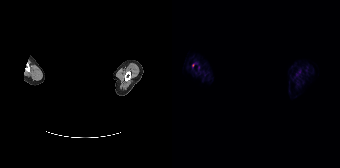
Any black rectangle over the head is a privacy mask, not anatomy. Two-panel axial: CT | PSMA PET, [18F]PSMA-1007 tracer. Acquired on Siemens Biograph 64-4R TruePoint. Slice 182 of 195. Coordinates are pixels of the whole 340×168 image, on the PET (right) panel. Small PSMA-avid focus (2 to 4 PET voxels across) near (center x, center y): (193, 65).